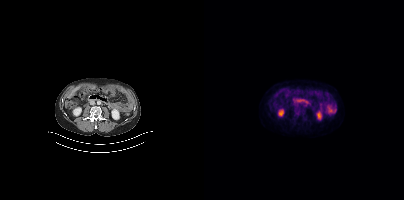
Paired axial CT (left) and PSMA PET (right), 18F tracer. Acquired on Siemens Biograph mCT Flow 20. PET matrix 200×200, 4.1 mm in-plane voxel size. No tumor lesions annotated on this slice.